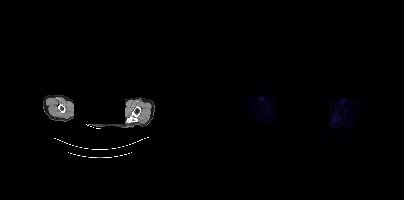
An anonymization step blacked out a rectangle over the head in this scan.
No tumor lesions annotated on this slice.